- head region blanked for anonymization (face removed)
- Paired axial CT (left) and PSMA PET (right), 68Ga-PSMA tracer
- acquired on Siemens Biograph 64-4R TruePoint
- slice position z = 150 mm
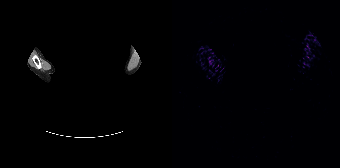
Findings: This slice has no annotated PSMA-avid lesion.